- Left: CT. Right: PSMA PET, same axial level, 18F-PSMA tracer
- PET matrix 200×200, 4.1 mm in-plane voxel size
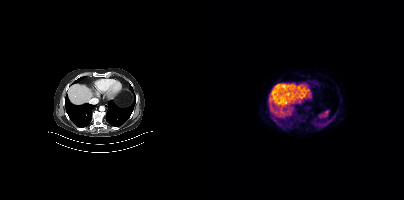
Findings: This slice has no annotated PSMA-avid lesion.